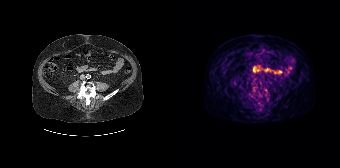
- Two-panel axial: CT | PSMA PET, 68Ga tracer
Findings: No PSMA-avid tumor lesions on this slice.